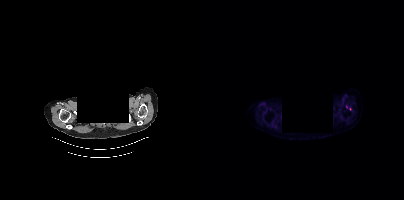
Paired axial CT (left) and PSMA PET (right), 18F tracer. Slice 350 of 407. The head region is masked for de-identification. Coordinates are pixels of the whole 404×200 image, on the PET (right) panel. Small PSMA-avid foci (2 to 4 PET voxels across) near (center x, center y): (350, 109); (346, 106).